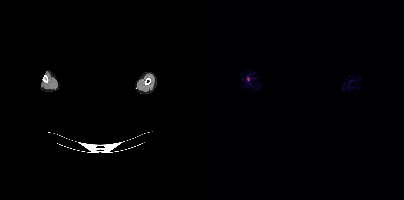
The head region is masked for de-identification.
No PSMA-avid tumor lesions on this slice.